Technique: Paired axial CT (left) and PSMA PET (right), 18F-PSMA tracer. PET matrix 200×200, 4.1 mm in-plane voxel size.
Note: Privacy masking over the head, with the pixels inside a rectangle set to black.
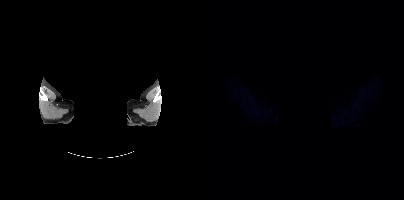
Findings: No PSMA-avid tumor lesions on this slice.